modality: PSMA PET/CT | tracer: 18F | view: axial | PET matrix: 200×200
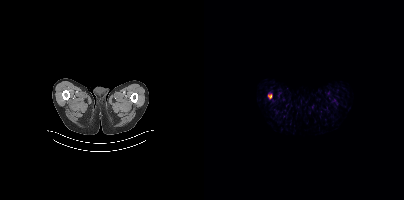
Coordinates are pixels of the whole 404×200 image, on the PET (right) panel. PSMA-avid tumor lesion bounding box (x0, y0)-(x1, y1): (268, 94)-(272, 98).